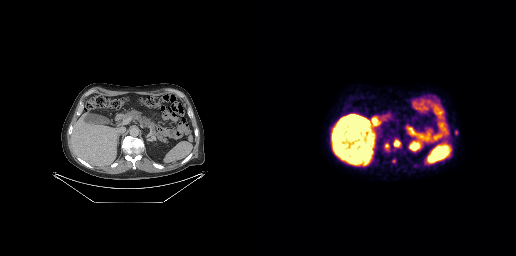
{"modality":"PSMA PET/CT","view":"axial","tracer":"[18F]PSMA-1007","image_size":[516,256],"boxes_on":"pet_panel","coord_format":"x0,y0,x1,y1","lesion_bboxes":[[394,140,400,146]],"small_foci_centers":[[386,145]]}